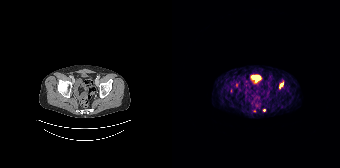
Technique: Two-panel axial: CT | PSMA PET, 68Ga tracer. acquired on Siemens Biograph 64-4R TruePoint. slice position z = -755 mm. PET matrix 168×168, 4.1 mm in-plane voxel size.
Findings: Coordinates are pixels of the whole 340×168 image, on the PET (right) panel. (showing 3 of 5 foci) PSMA-avid tumor lesion bounding box (x0,y0,x1,y1): [279,82,283,88]. Small PSMA-avid foci (2 to 4 PET voxels across) near (center x, center y): (236, 85) (264, 110).